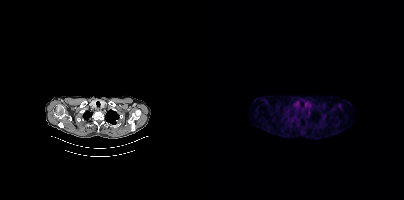
{"modality":"PSMA PET/CT","view":"axial","tracer":"18F-PSMA","image_size":[404,200],"boxes_on":"pet_panel","coord_format":"x0,y0,x1,y1","psma_avid_lesions":false}